Paired axial CT (left) and PSMA PET (right), [18F]PSMA-1007 tracer. Slice position z = -1463 mm.
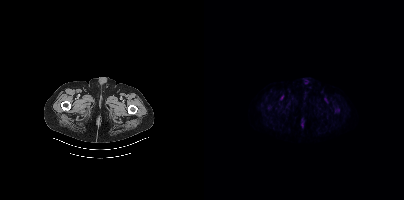
Coordinates are pixels of the whole 404×200 image, on the PET (right) panel. PSMA-avid tumor lesion bounding boxes:
| # | x0 | y0 | x1 | y1 |
|---|---|---|---|---|
| 1 | 335 | 107 | 339 | 112 |